modality: PSMA PET/CT | tracer: 18F-PSMA | view: axial
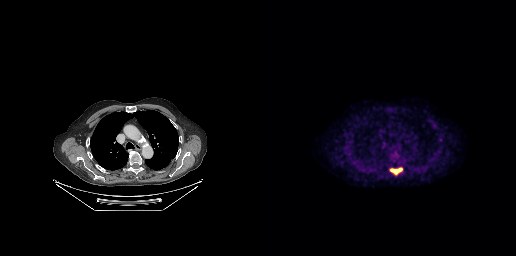
Coordinates are pixels of the whole 516×256 image, on the PET (right) panel. PSMA-avid tumor lesion bounding box (x0, y0)-(x1, y1): (390, 168)-(402, 174).